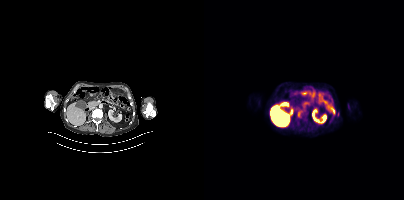
{"modality":"PSMA PET/CT","view":"axial","tracer":"[18F]PSMA-1007","image_size":[404,200],"boxes_on":"pet_panel","coord_format":"x0,y0,x1,y1","lesion_bboxes":[[298,111,302,117],[332,108,335,114]]}